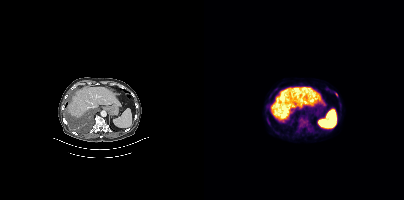
- Left: CT. Right: PSMA PET, same axial level, 18F tracer
- slice position z = -1234 mm
- PET matrix 200×200, 4.1 mm in-plane voxel size
Findings: Coordinates are pixels of the whole 404×200 image, on the PET (right) panel. (showing 4 of 6 foci) PSMA-avid tumor lesion bounding boxes (x0,y0,x1,y1): [299,118,308,127] [267,118,269,124]. Small PSMA-avid foci (2 to 4 PET voxels across) near (center x, center y): (275, 89) (336, 94).